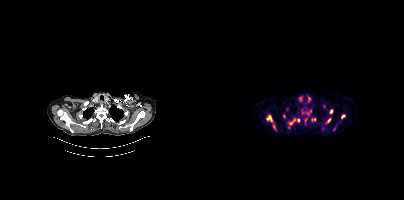
Coordinates are pixels of the whole 404×200 image, on the PET (right) panel. (showing 8 of 11 foci) PSMA-avid tumor lesion bounding boxes (x1, y1, x2, y2): x1=266 y1=114 x2=276 y2=130; x1=288 y1=118 x2=300 y2=128; x1=341 y1=115 x2=345 y2=118; x1=330 y1=109 x2=332 y2=113; x1=326 y1=118 x2=330 y2=123; x1=311 y1=118 x2=315 y2=120. Small PSMA-avid foci (2 to 4 PET voxels across) near (center x, center y): (284, 116); (305, 120).